Paired axial CT (left) and PSMA PET (right), [18F]PSMA-1007 tracer.
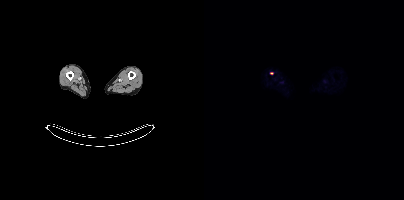
Coordinates are pixels of the whole 404×200 image, on the PET (right) panel. Small PSMA-avid focus (2 to 4 PET voxels across) near (center x, center y): (271, 73).